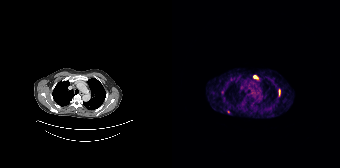
{"modality":"PSMA PET/CT","view":"axial","tracer":"68Ga-PSMA","image_size":[340,168],"boxes_on":"pet_panel","coord_format":"x0,y0,x1,y1","partial":true,"lesion_bboxes":[],"small_foci_centers":[[255,76],[228,112]]}